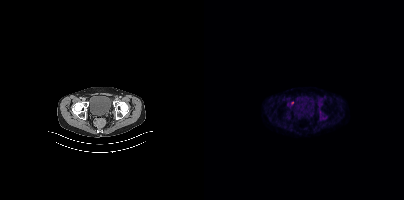
modality: PSMA PET/CT | tracer: [18F]PSMA-1007 | view: axial
Coordinates are pixels of the whole 404×200 image, on the PET (right) panel. Small PSMA-avid focus (2 to 4 PET voxels across) near (center x, center y): (292, 102).